modality: PSMA PET/CT | tracer: 18F-PSMA | view: axial
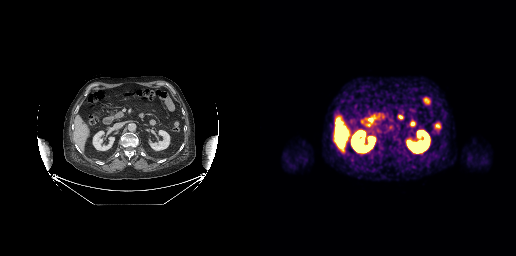
Negative for PSMA-avid disease on this slice.